Technique: Left: CT. Right: PSMA PET, same axial level, 18F-PSMA tracer. PET matrix 256×256, 2.7 mm in-plane voxel size.
Note: Head region blanked for anonymization (face removed).
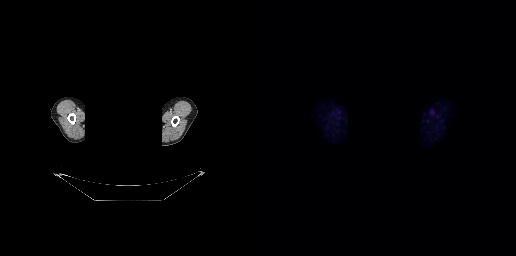
Findings: Negative for PSMA-avid disease on this slice.